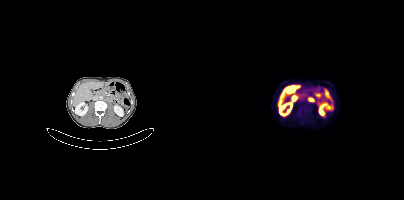
Negative for PSMA-avid disease on this slice.
modality: PSMA PET/CT | tracer: [18F]PSMA-1007 | view: axial